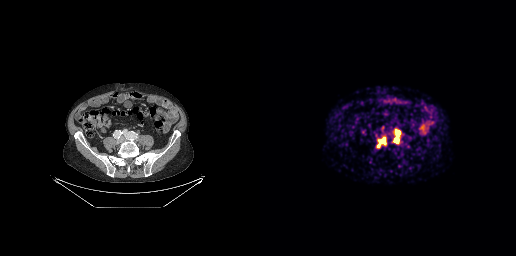
Coordinates are pixels of the whole 516×256 image, on the PET (right) panel. PSMA-avid tumor lesion bounding boxes (x1, y1, x2, y2): x1=394 y1=129 x2=401 y2=143 | x1=377 y1=138 x2=385 y2=147.